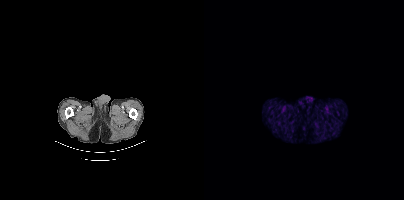
{"image_size":[404,200],"boxes_on":"pet_panel","coord_format":"x0,y0,x1,y1","psma_avid_lesions":false,"modality":"PSMA PET/CT","view":"axial","tracer":"18F"}